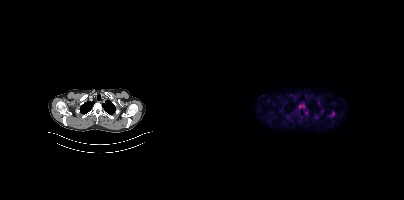
Coordinates are pixels of the whole 404×200 image, on the PET (right) panel. PSMA-avid tumor lesion bounding boxes (x1, y1, x2, y2): x1=328 y1=111 x2=335 y2=117 / x1=314 y1=115 x2=318 y2=118. Small PSMA-avid focus (2 to 4 PET voxels across) near (center x, center y): (322, 111). Paired axial CT (left) and PSMA PET (right), 18F-PSMA tracer. PET matrix 200×200, 4.1 mm in-plane voxel size.